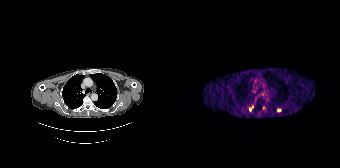
Coordinates are pixels of the whole 340×168 image, on the PET (right) panel. Small PSMA-avid foci (2 to 4 PET voxels across) near (center x, center y): (250, 109); (279, 110); (263, 107).